Left: CT. Right: PSMA PET, same axial level, [18F]PSMA-1007 tracer. Acquired on Siemens Biograph mCT Flow 20.
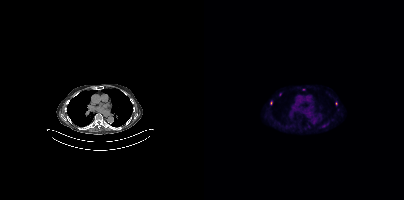
Coordinates are pixels of the whole 404×200 image, on the PET (right) panel. (showing 4 of 5 foci) Small PSMA-avid foci (2 to 4 PET voxels across) near (center x, center y): (271, 102) | (336, 103) | (308, 126) | (303, 89).